Paired axial CT (left) and PSMA PET (right), [68Ga]Ga-PSMA-11 tracer.
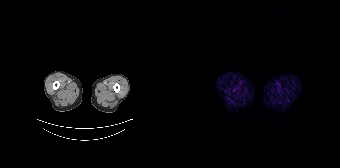
No PSMA-avid tumor lesions on this slice.